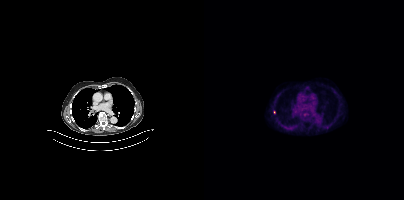
- Two-panel axial: CT | PSMA PET, 18F tracer
- slice 279 of 423
Findings: Coordinates are pixels of the whole 404×200 image, on the PET (right) panel. (showing 2 of 3 foci) Small PSMA-avid foci (2 to 4 PET voxels across) near (center x, center y): (274, 112); (327, 127).